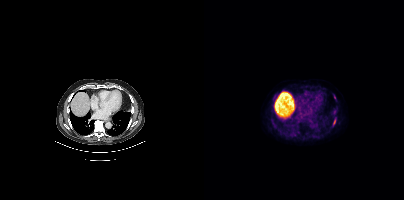
Paired axial CT (left) and PSMA PET (right), 18F-PSMA tracer. Slice 274 of 417. Coordinates are pixels of the whole 404×200 image, on the PET (right) panel. PSMA-avid tumor lesion bounding box (x0, y0)-(x1, y1): (333, 118)-(335, 125). Small PSMA-avid focus (2 to 4 PET voxels across) near (center x, center y): (334, 97).